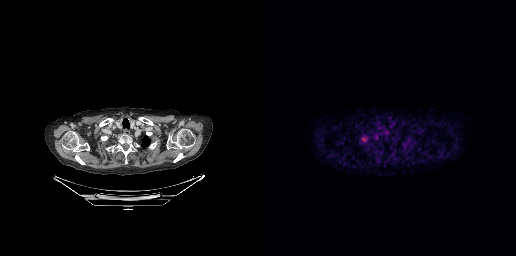
{"modality":"PSMA PET/CT","view":"axial","tracer":"18F","image_size":[516,256],"boxes_on":"pet_panel","coord_format":"x0,y0,x1,y1","lesion_bboxes":[[364,136,367,142]],"small_foci_centers":[[376,136]]}